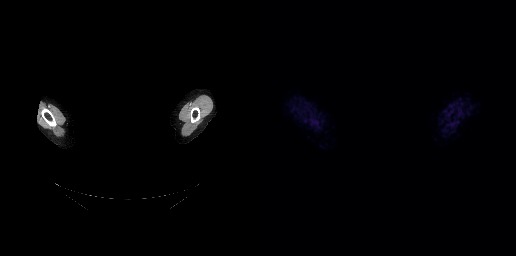
{"modality":"PSMA PET/CT","view":"axial","tracer":"[18F]PSMA-1007","image_size":[516,256],"boxes_on":"pet_panel","coord_format":"x0,y0,x1,y1","de-identification":"face masked with black rectangle","psma_avid_lesions":false}